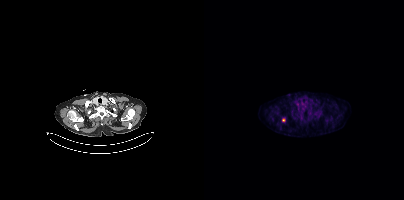
Coordinates are pixels of the whole 404×200 image, on the PET (right) panel. (showing 2 of 3 foci) Small PSMA-avid foci (2 to 4 PET voxels across) near (center x, center y): (283, 120), (297, 104). Paired axial CT (left) and PSMA PET (right), 18F tracer. PET matrix 200×200, 4.1 mm in-plane voxel size.